Left: CT. Right: PSMA PET, same axial level, 18F tracer. Acquired on Siemens Biograph mCT Flow 20. PET matrix 200×200, 4.1 mm in-plane voxel size.
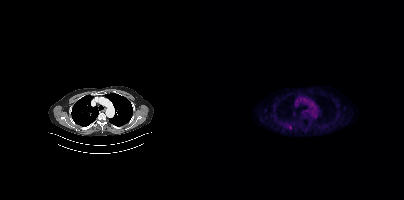
Coordinates are pixels of the whole 404×200 image, on the PET (right) panel. Small PSMA-avid focus (2 to 4 PET voxels across) near (center x, center y): (290, 126).